Any black rectangle over the head is a privacy mask, not anatomy.
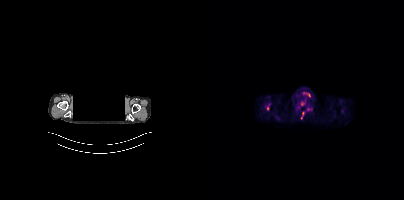
Coordinates are pixels of the whole 404×200 image, on the PET (right) panel. PSMA-avid tumor lesion bounding boxes (x0,y0,x1,y1): [301,112,304,119], [266,104,269,109]. Small PSMA-avid foci (2 to 4 PET voxels across) near (center x, center y): (302, 103), (307, 109).